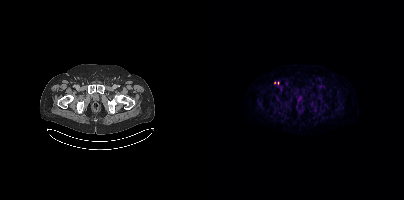
Left: CT. Right: PSMA PET, same axial level, [18F]PSMA-1007 tracer. Acquired on Siemens Biograph mCT Flow 20. Slice position z = -735 mm. Coordinates are pixels of the whole 404×200 image, on the PET (right) panel. Small PSMA-avid focus (2 to 4 PET voxels across) near (center x, center y): (322, 87).